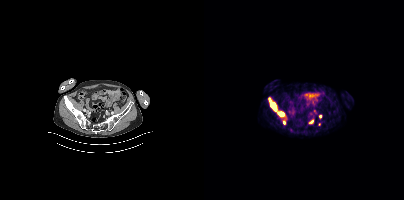
modality: PSMA PET/CT | tracer: 18F | view: axial | PET matrix: 200×200
Coordinates are pixels of the whole 404×200 image, on the PET (right) panel. (showing 4 of 5 foci) PSMA-avid tumor lesion bounding boxes (x1, y1, x2, y2): x1=268 y1=97 x2=285 y2=117 / x1=309 y1=120 x2=313 y2=123. Small PSMA-avid foci (2 to 4 PET voxels across) near (center x, center y): (284, 121) / (320, 116).